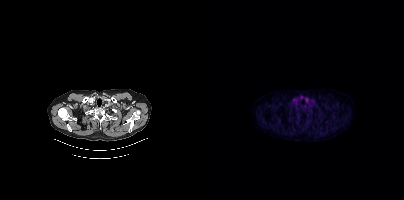
modality: PSMA PET/CT | tracer: 18F | view: axial | PET matrix: 200×200
No tumor lesions annotated on this slice.